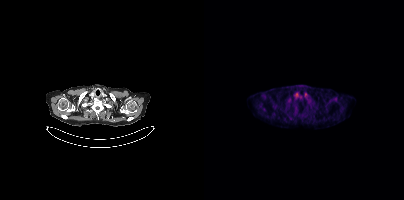
{"modality":"PSMA PET/CT","view":"axial","tracer":"18F-PSMA","image_size":[404,200],"boxes_on":"pet_panel","coord_format":"x0,y0,x1,y1","psma_avid_lesions":false}